modality: PSMA PET/CT | tracer: 18F | view: axial
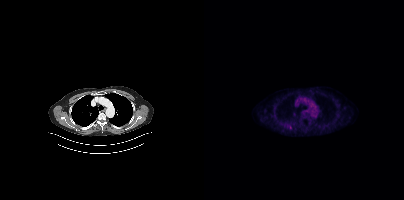
Coordinates are pixels of the whole 404×200 image, on the PET (right) panel. Small PSMA-avid focus (2 to 4 PET voxels across) near (center x, center y): (290, 126).